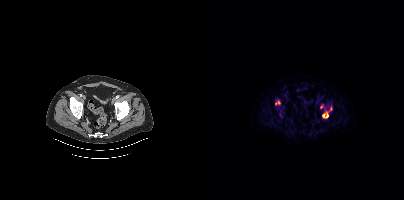
- Paired axial CT (left) and PSMA PET (right), [18F]PSMA-1007 tracer
Findings: Coordinates are pixels of the whole 404×200 image, on the PET (right) panel. PSMA-avid tumor lesion bounding boxes (x0, y0)-(x1, y1): (322, 107)-(332, 118) / (275, 100)-(280, 104). Small PSMA-avid focus (2 to 4 PET voxels across) near (center x, center y): (321, 106).